Technique: Left: CT. Right: PSMA PET, same axial level, 18F tracer.
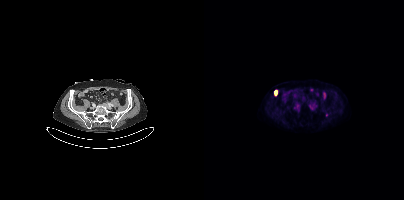
Findings: Coordinates are pixels of the whole 404×200 image, on the PET (right) panel. PSMA-avid tumor lesion bounding box (x0,y0,x1,y1): [274,90,277,95].